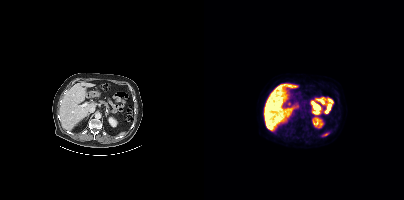
No tumor lesions annotated on this slice.